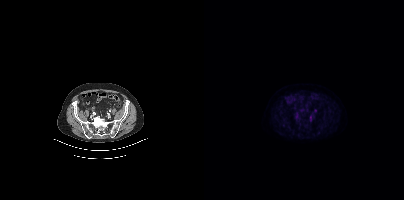
Coordinates are pixels of the whole 404×200 image, on the PET (right) panel. Small PSMA-avid focus (2 to 4 PET voxels across) near (center x, center y): (315, 110).